Two-panel axial: CT | PSMA PET, 18F tracer. Acquired on GE Discovery 690. Slice position z = -645 mm.
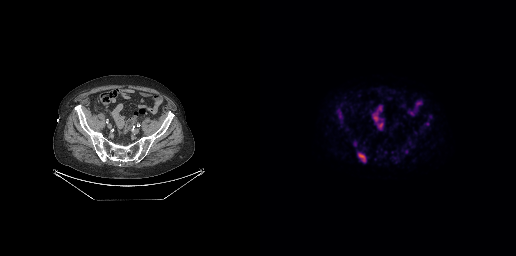
Coordinates are pixels of the whole 516×256 image, on the PET (right) panel. (showing 3 of 4 foci) PSMA-avid tumor lesion bounding boxes (x1, y1, x2, y2): x1=358 y1=153 x2=365 y2=161; x1=338 y1=110 x2=341 y2=118. Small PSMA-avid focus (2 to 4 PET voxels across) near (center x, center y): (406, 151).